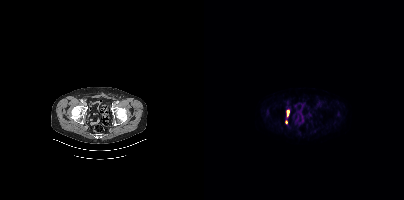
Findings: Coordinates are pixels of the whole 404×200 image, on the PET (right) panel. (showing 1 of 2 foci) PSMA-avid tumor lesion bounding box (x0, y0)-(x1, y1): (287, 110)-(288, 116).
- Left: CT. Right: PSMA PET, same axial level, 18F tracer
- slice 86 of 405